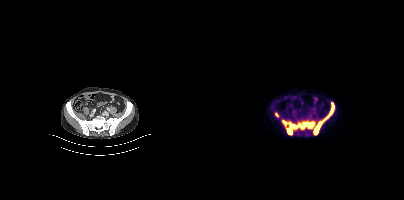
Coordinates are pixels of the whole 404×200 image, on the PET (right) panel. PSMA-avid tumor lesion bounding box (x0, y0)-(x1, y1): (282, 102)-(334, 134). Small PSMA-avid focus (2 to 4 PET voxels across) near (center x, center y): (276, 114).
modality: PSMA PET/CT | tracer: 18F | view: axial